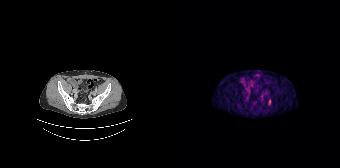
Two-panel axial: CT | PSMA PET, [68Ga]Ga-PSMA-11 tracer. Only PSMA-avid lesion pieces thinner than 2 PET voxels on this slice (not listed).